Two-panel axial: CT | PSMA PET, [18F]PSMA-1007 tracer. Acquired on Siemens Biograph mCT Flow 20.
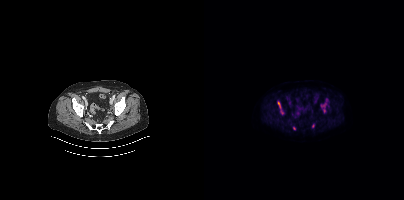
Coordinates are pixels of the whole 404×200 image, on the PET (right) panel. PSMA-avid tumor lesion bounding boxes (partial; 2 more foci not listed):
| # | x0 | y0 | x1 | y1 |
|---|---|---|---|---|
| 1 | 277 | 101 | 283 | 114 |
Small PSMA-avid foci (2 to 4 PET voxels across) near (center x, center y): (294, 128); (312, 125).